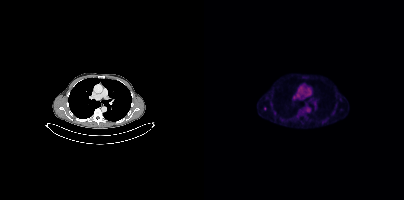
Technique: Two-panel axial: CT | PSMA PET, 18F-PSMA tracer. slice position z = 1625 mm. PET matrix 200×200, 4.1 mm in-plane voxel size.
Findings: Coordinates are pixels of the whole 404×200 image, on the PET (right) panel. Small PSMA-avid focus (2 to 4 PET voxels across) near (center x, center y): (265, 108).